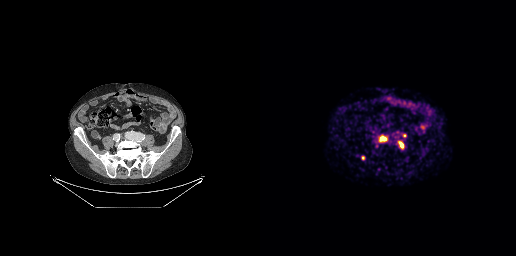
Paired axial CT (left) and PSMA PET (right), 68Ga tracer. Acquired on GE Discovery 690. Slice position z = -710 mm. PET matrix 256×256, 2.7 mm in-plane voxel size. Coordinates are pixels of the whole 516×256 image, on the PET (right) panel. PSMA-avid tumor lesion bounding boxes (x0, y0)-(x1, y1): (380, 137)-(386, 140) / (400, 142)-(403, 147) / (402, 134)-(406, 137). Small PSMA-avid foci (2 to 4 PET voxels across) near (center x, center y): (362, 157) / (378, 141) / (376, 145).